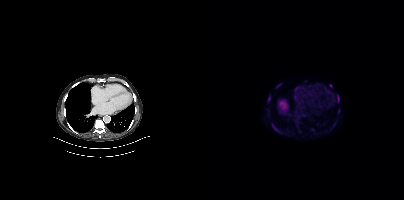
- Left: CT. Right: PSMA PET, same axial level, 18F-PSMA tracer
- slice position z = -462 mm
- PET matrix 200×200, 4.1 mm in-plane voxel size
Findings: Coordinates are pixels of the whole 404×200 image, on the PET (right) panel. (showing 6 of 7 foci) PSMA-avid tumor lesion bounding boxes (x1, y1, x2, y2): x1=271 y1=123 x2=279 y2=132 | x1=268 y1=95 x2=270 y2=102 | x1=337 y1=94 x2=339 y2=99 | x1=276 y1=84 x2=280 y2=87. Small PSMA-avid foci (2 to 4 PET voxels across) near (center x, center y): (330, 85) | (338, 110).